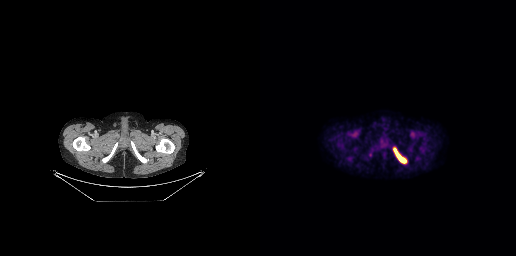
Coordinates are pixels of the whole 516×256 image, on the PET (right) panel. PSMA-avid tumor lesion bounding box (x0, y0)-(x1, y1): (393, 148)-(406, 163).